- Two-panel axial: CT | PSMA PET, [18F]PSMA-1007 tracer
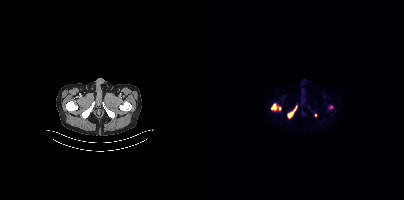
Findings: Coordinates are pixels of the whole 404×200 image, on the PET (right) panel. PSMA-avid tumor lesion bounding boxes (x0,y0,x1,y1): [287,106,297,118], [271,103,281,110]. Small PSMA-avid foci (2 to 4 PET voxels across) near (center x, center y): (330, 107), (316, 114).